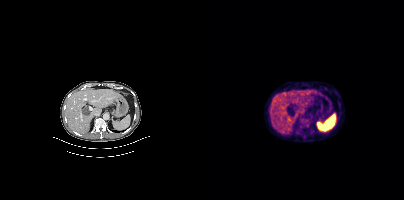
Left: CT. Right: PSMA PET, same axial level, 18F tracer.
Coordinates are pixels of the whole 404×200 image, on the PET (right) panel. PSMA-avid tumor lesion bounding boxes:
| # | x0 | y0 | x1 | y1 |
|---|---|---|---|---|
| 1 | 299 | 117 | 311 | 127 |